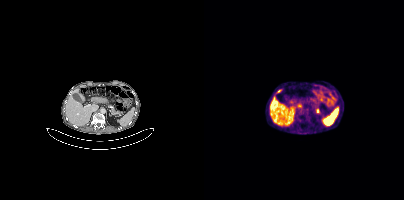
modality: PSMA PET/CT | tracer: 68Ga-PSMA | view: axial | PET matrix: 200×200
Coordinates are pixels of the whole 404×200 image, on the PET (right) panel. PSMA-avid tumor lesion bounding box (x1, y1, x2, y2): x1=316 y1=108 x2=319 y2=113.